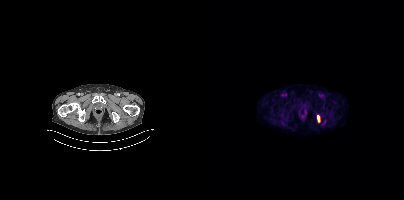
Coordinates are pixels of the whole 404×200 image, on the PET (right) panel. PSMA-avid tumor lesion bounding box (x1, y1, x2, y2): x1=317 y1=115 x2=319 y2=121.
modality: PSMA PET/CT | tracer: [18F]PSMA-1007 | view: axial